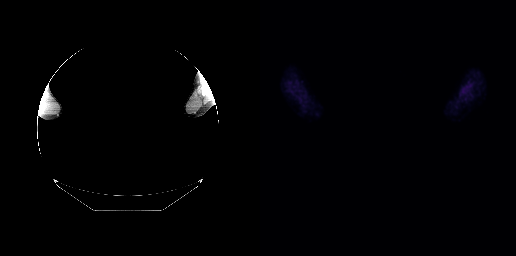
This slice has no annotated PSMA-avid lesion.
An anonymization step blacked out a rectangle over the head in this scan.